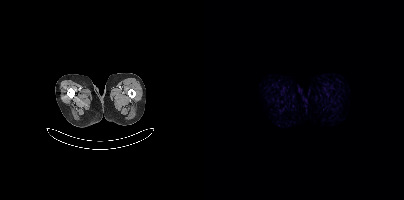
Paired axial CT (left) and PSMA PET (right), [18F]PSMA-1007 tracer. Acquired on Siemens Biograph mCT Flow 20. No tumor lesions annotated on this slice.